- Paired axial CT (left) and PSMA PET (right), [18F]PSMA-1007 tracer
- slice position z = -116 mm
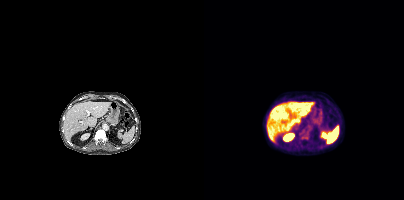
Findings: Coordinates are pixels of the whole 404×200 image, on the PET (right) panel. PSMA-avid tumor lesion bounding box (x0,y0,x1,y1): [302,136,308,140].